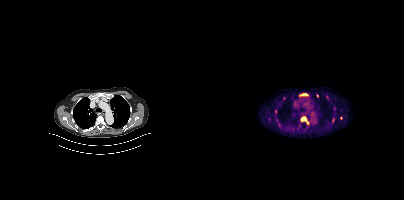
Coordinates are pixels of the whole 404×200 image, on the PET (right) panel. (showing 4 of 7 foci) PSMA-avid tumor lesion bounding boxes (x1, y1, x2, y2): x1=301 y1=116 x2=308 y2=123 | x1=299 y1=93 x2=308 y2=96 | x1=332 y1=118 x2=334 y2=122. Small PSMA-avid focus (2 to 4 PET voxels across) near (center x, center y): (317, 95).
modality: PSMA PET/CT | tracer: 18F-PSMA | view: axial | PET matrix: 200×200